modality: PSMA PET/CT | tracer: 18F | view: axial | PET matrix: 200×200
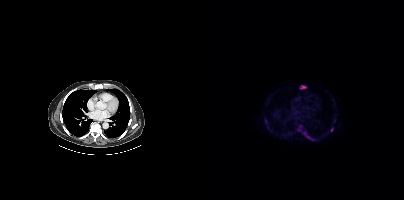
Coordinates are pixels of the whole 404×200 image, on the PET (right) panel. (showing 5 of 6 foci) PSMA-avid tumor lesion bounding boxes (x0, y0)-(x1, y1): (304, 132)-(313, 140) / (300, 85)-(306, 89). Small PSMA-avid foci (2 to 4 PET voxels across) near (center x, center y): (298, 129) / (331, 129) / (265, 121).